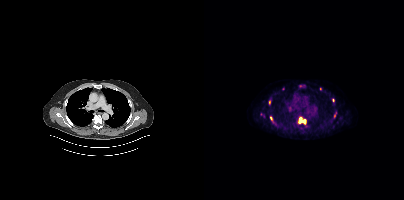
Findings: Coordinates are pixels of the whole 404×200 image, on the PET (right) panel. (showing 3 of 4 foci) PSMA-avid tumor lesion bounding box (x1, y1, x2, y2): x1=298 y1=117 x2=306 y2=124. Small PSMA-avid foci (2 to 4 PET voxels across) near (center x, center y): (271, 118) / (333, 100).
Technique: Paired axial CT (left) and PSMA PET (right), 18F tracer.